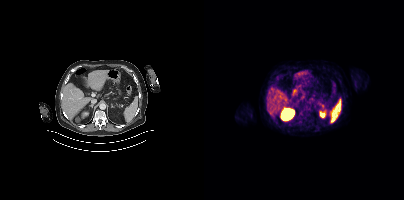
This slice has no annotated PSMA-avid lesion. Paired axial CT (left) and PSMA PET (right), [68Ga]Ga-PSMA-11 tracer. Slice position z = -1174 mm. PET matrix 200×200, 4.1 mm in-plane voxel size.